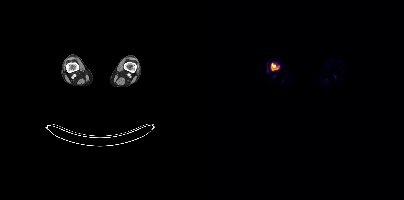
modality: PSMA PET/CT | tracer: 18F | view: axial
Coordinates are pixels of the whole 404×200 image, on the PET (right) panel. PSMA-avid tumor lesion bounding box (x0,y0,x1,y1): [271,63,279,70].